Left: CT. Right: PSMA PET, same axial level, 18F-PSMA tracer. Acquired on Siemens Biograph mCT Flow 20.
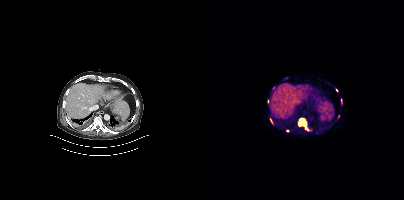
Coordinates are pixels of the whole 404×200 image, on the PET (right) panel. (showing 6 of 7 foci) PSMA-avid tumor lesion bounding boxes (x0, y0)-(x1, y1): (297, 117)-(312, 131) / (270, 118)-(272, 123) / (341, 99)-(342, 103). Small PSMA-avid foci (2 to 4 PET voxels across) near (center x, center y): (287, 130) / (336, 90) / (286, 77).